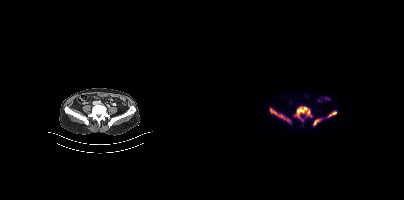
Left: CT. Right: PSMA PET, same axial level, 18F-PSMA tracer. PET matrix 200×200, 4.1 mm in-plane voxel size. Coordinates are pixels of the whole 404×200 image, on the PET (right) panel. PSMA-avid tumor lesion bounding boxes (x0, y0)-(x1, y1): (294, 106)-(312, 121); (270, 108)-(291, 122); (313, 118)-(322, 125); (328, 111)-(336, 117).